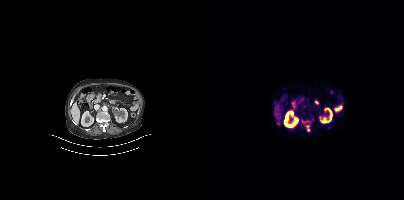
Coordinates are pixels of the whole 404×200 image, on the PET (right) panel. (showing 4 of 5 foci) PSMA-avid tumor lesion bounding boxes (x0,y0,x1,y1): [306,125,309,130], [277,121,280,125]. Small PSMA-avid foci (2 to 4 PET voxels across) near (center x, center y): (304, 106), (302, 120).